Paired axial CT (left) and PSMA PET (right), 18F-PSMA tracer. Acquired on Siemens Biograph mCT Flow 20. Slice position z = -1004 mm.
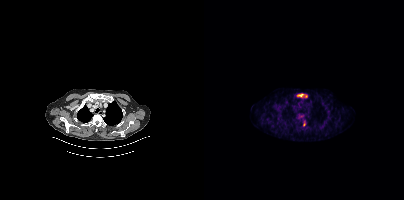
Coordinates are pixels of the whole 404×200 image, on the PET (right) panel. PSMA-avid tumor lesion bounding boxes (x1, y1, x2, y2): x1=297 y1=93 x2=307 y2=97; x1=303 y1=121 x2=305 y2=126; x1=299 y1=115 x2=303 y2=117.